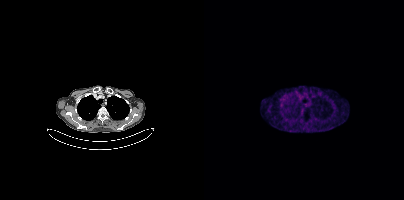
{"modality":"PSMA PET/CT","view":"axial","tracer":"[68Ga]Ga-PSMA-11","image_size":[404,200],"boxes_on":"pet_panel","coord_format":"x0,y0,x1,y1","psma_avid_lesions":false}